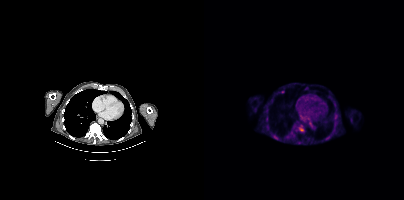
Coordinates are pixels of the whole 404×200 image, on the PET (right) panel. PSMA-avid tumor lesion bounding box (x1, y1, x2, y2): x1=298 y1=125 x2=304 y2=131. Small PSMA-avid foci (2 to 4 PET voxels across) near (center x, center y): (336, 116) / (299, 142) / (334, 104).